Left: CT. Right: PSMA PET, same axial level, [18F]PSMA-1007 tracer. Acquired on Siemens Biograph mCT Flow 20. Slice position z = -124 mm. PET matrix 200×200, 4.1 mm in-plane voxel size.
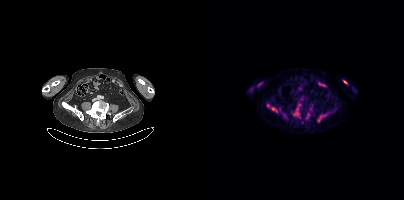
Coordinates are pixels of the whole 404×200 image, on the PET (right) panel. (showing 5 of 8 foci) PSMA-avid tumor lesion bounding boxes (x0,y0,x1,y1): [293,104,301,118]; [267,104,277,112]; [317,114,326,122]; [306,113,309,118]. Small PSMA-avid focus (2 to 4 PET voxels across) near (center x, center y): (344, 81).